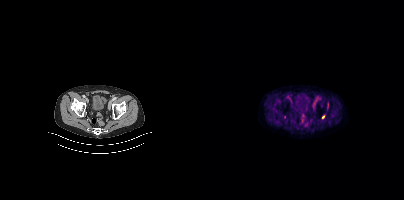
{"modality":"PSMA PET/CT","view":"axial","tracer":"[18F]PSMA-1007","image_size":[404,200],"boxes_on":"pet_panel","coord_format":"x0,y0,x1,y1","partial":true,"lesion_bboxes":[],"small_foci_centers":[[323,117]]}